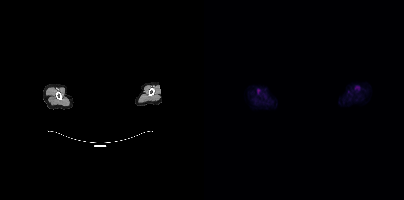
Face de-identified by blanking a block of the head.
No tumor lesions annotated on this slice.